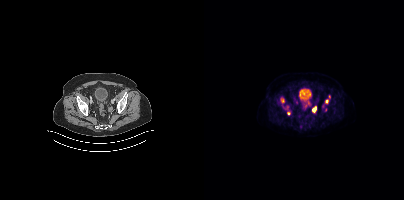
Left: CT. Right: PSMA PET, same axial level, 18F tracer.
Coordinates are pixels of the whole 404×200 image, on the PET (right) panel. PSMA-avid tumor lesion bounding boxes (partial; 1 more focus not listed):
| # | x0 | y0 | x1 | y1 |
|---|---|---|---|---|
| 1 | 312 | 107 | 316 | 112 |
| 2 | 281 | 98 | 284 | 102 |
| 3 | 325 | 99 | 328 | 103 |
Small PSMA-avid foci (2 to 4 PET voxels across) near (center x, center y): (309, 103); (288, 113); (325, 109); (329, 96); (322, 106).